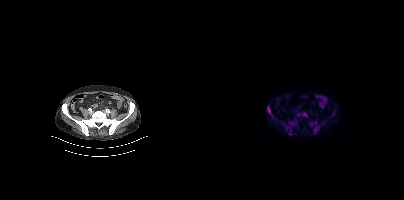
Coordinates are pixels of the whole 404×200 image, on the PET (right) panel. PSMA-avid tumor lesion bounding boxes (x1, y1, x2, y2): x1=281 y1=121 x2=296 y2=134; x1=310 y1=121 x2=324 y2=134; x1=267 y1=106 x2=275 y2=119; x1=301 y1=112 x2=307 y2=117; x1=333 y1=111 x2=334 y2=115. Small PSMA-avid focus (2 to 4 PET voxels across) near (center x, center y): (298, 115).